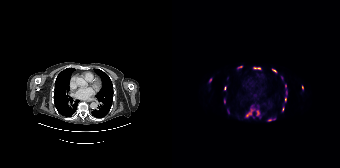
Findings: Coordinates are pixels of the whole 340×168 image, on the PET (right) panel. (showing 11 of 14 foci) PSMA-avid tumor lesion bounding boxes (x0, y0)-(x1, y1): (246, 109)-(252, 116) | (253, 67)-(260, 69) | (257, 111)-(259, 115) | (272, 69)-(276, 72) | (238, 66)-(242, 68). Small PSMA-avid foci (2 to 4 PET voxels across) near (center x, center y): (225, 87) | (285, 99) | (224, 100) | (302, 87) | (285, 85) | (210, 79).
Technique: Paired axial CT (left) and PSMA PET (right), [18F]PSMA-1007 tracer. slice 116 of 165. PET matrix 168×168, 4.1 mm in-plane voxel size.